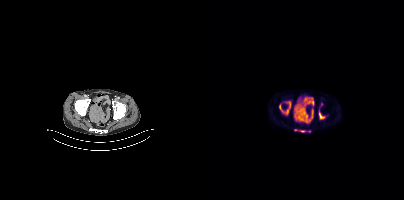
- Two-panel axial: CT | PSMA PET, 18F-PSMA tracer
- slice 81 of 375
- PET matrix 200×200, 4.1 mm in-plane voxel size
Findings: Coordinates are pixels of the whole 404×200 image, on the PET (right) panel. (showing 5 of 6 foci) PSMA-avid tumor lesion bounding boxes (x1, y1, x2, y2): x1=279 y1=101 x2=290 y2=115 | x1=319 y1=112 x2=324 y2=118 | x1=300 y1=130 x2=305 y2=132. Small PSMA-avid foci (2 to 4 PET voxels across) near (center x, center y): (321, 104) | (296, 129).